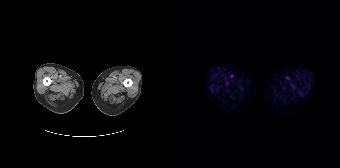
Technique: Paired axial CT (left) and PSMA PET (right), 18F tracer. slice 18 of 195.
Findings: This slice has no annotated PSMA-avid lesion.